Left: CT. Right: PSMA PET, same axial level, 18F-PSMA tracer. Acquired on Siemens Biograph mCT Flow 20. PET matrix 200×200, 4.1 mm in-plane voxel size.
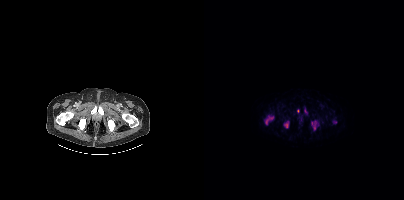
Coordinates are pixels of the whole 404×200 image, on the PET (right) panel. (showing 6 of 7 foci) PSMA-avid tumor lesion bounding boxes (x0,y0,x1,y1): [265,115,273,122], [284,122,288,127], [314,121,316,129]. Small PSMA-avid foci (2 to 4 PET voxels across) near (center x, center y): (334, 121), (297, 111), (305, 111).